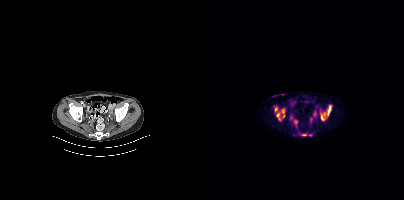
modality: PSMA PET/CT | tracer: 18F | view: axial
Coordinates are pixels of the whole 404×200 image, on the PET (right) panel. (showing 4 of 5 foci) PSMA-avid tumor lesion bounding boxes (x1, y1, x2, y2): x1=274 y1=106 x2=285 y2=121; x1=327 y1=105 x2=331 y2=115; x1=321 y1=114 x2=324 y2=120. Small PSMA-avid focus (2 to 4 PET voxels across) near (center x, center y): (324, 114).